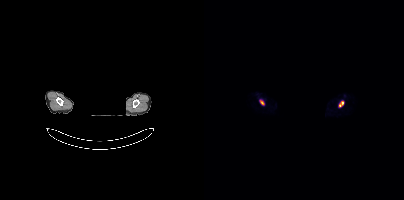
Coordinates are pixels of the whole 404×200 image, on the PET (right) panel. PSMA-avid tumor lesion bounding boxes:
| # | x0 | y0 | x1 | y1 |
|---|---|---|---|---|
| 1 | 339 | 101 | 343 | 106 |
Small PSMA-avid focus (2 to 4 PET voxels across) near (center x, center y): (261, 102).
Privacy masking over the head, with the pixels inside a rectangle set to black. Paired axial CT (left) and PSMA PET (right), 68Ga-PSMA tracer. Acquired on Siemens Biograph mCT Flow 20. PET matrix 200×200, 4.1 mm in-plane voxel size.